- Left: CT. Right: PSMA PET, same axial level, [18F]PSMA-1007 tracer
- slice 326 of 413
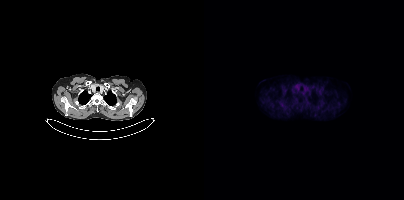
Findings: No tumor lesions annotated on this slice.